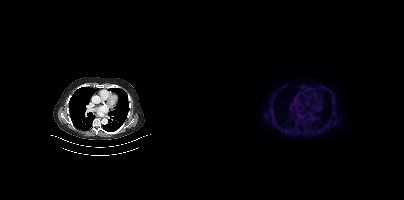
No PSMA-avid tumor lesions on this slice.
modality: PSMA PET/CT | tracer: 18F | view: axial